Technique: Left: CT. Right: PSMA PET, same axial level, 68Ga tracer. PET matrix 256×256, 2.7 mm in-plane voxel size.
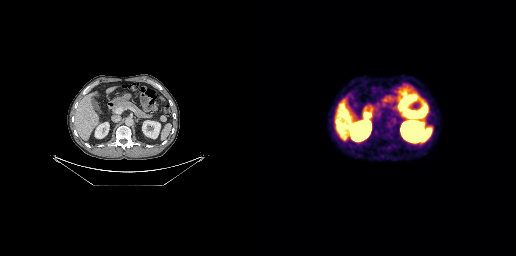
Findings: Coordinates are pixels of the whole 516×256 image, on the PET (right) panel. PSMA-avid tumor lesion bounding box (x1, y1, x2, y2): x1=422 y1=120 x2=425 y2=124.